Technique: Paired axial CT (left) and PSMA PET (right), 18F-PSMA tracer. slice position z = -1034 mm.
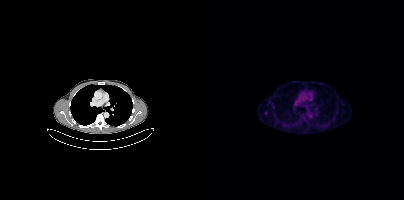
Findings: Coordinates are pixels of the whole 404×200 image, on the PET (right) panel. PSMA-avid tumor lesion bounding box (x0,y0,x1,y1): [264,111,267,115].